Left: CT. Right: PSMA PET, same axial level, 68Ga-PSMA tracer. PET matrix 256×256, 2.7 mm in-plane voxel size.
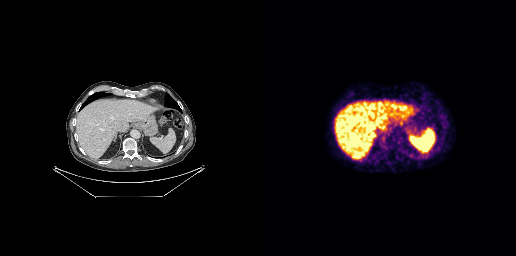
This slice has no annotated PSMA-avid lesion.